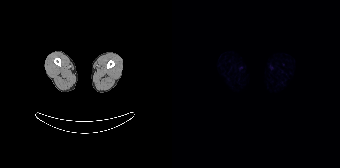
- Left: CT. Right: PSMA PET, same axial level, 18F tracer
Findings: This slice has no annotated PSMA-avid lesion.